- Two-panel axial: CT | PSMA PET, [18F]PSMA-1007 tracer
- acquired on Siemens Biograph mCT Flow 20
- slice 129 of 419
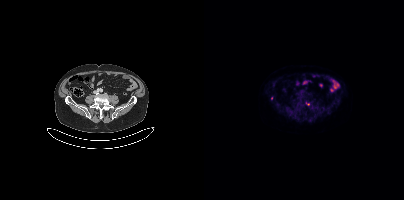
Findings: Coordinates are pixels of the whole 404×200 image, on the PET (right) panel. Small PSMA-avid focus (2 to 4 PET voxels across) near (center x, center y): (271, 98).